- Left: CT. Right: PSMA PET, same axial level, [68Ga]Ga-PSMA-11 tracer
- slice 17 of 165
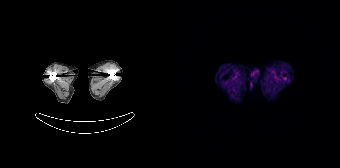
Findings: Negative for PSMA-avid disease on this slice.